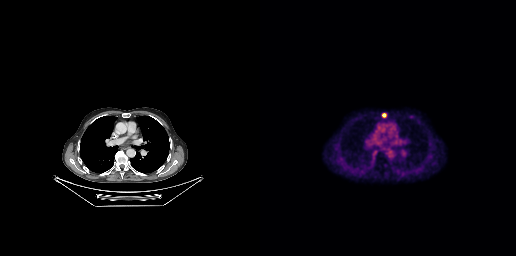
Findings: Coordinates are pixels of the whole 516×256 image, on the PET (right) panel. PSMA-avid tumor lesion bounding box (x0, y0)-(x1, y1): (382, 113)-(386, 117).
- Left: CT. Right: PSMA PET, same axial level, 18F tracer
- acquired on GE Discovery 690